Left: CT. Right: PSMA PET, same axial level, 18F tracer. Acquired on Siemens Biograph mCT Flow 20. PET matrix 200×200, 4.1 mm in-plane voxel size.
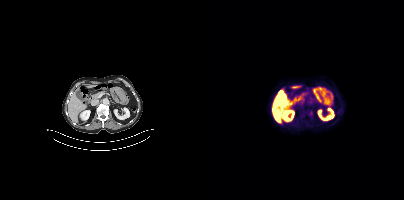
This slice has no annotated PSMA-avid lesion.